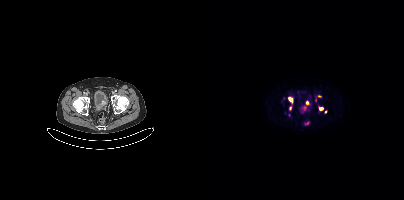
Coordinates are pixels of the whole 404×200 image, on the PET (right) panel. PSMA-avid tumor lesion bounding boxes (x0, y0)-(x1, y1): (288, 97)-(292, 102); (289, 106)-(291, 110); (304, 106)-(306, 110). Small PSMA-avid foci (2 to 4 PET voxels across) near (center x, center y): (307, 102); (321, 108); (319, 96); (315, 100); (325, 111).